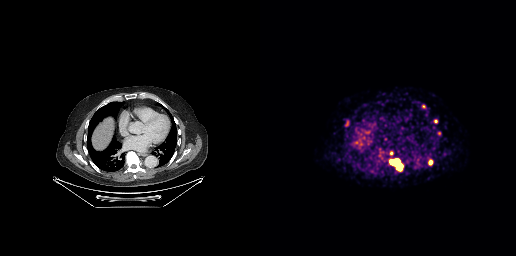
Coordinates are pixels of the whole 516×256 image, on the PET (right) panel. PSMA-avid tumor lesion bounding boxes (x1, y1, x2, y2): x1=389 y1=158 x2=403 y2=171 | x1=429 y1=160 x2=432 y2=164 | x1=434 y1=119 x2=437 y2=123. Small PSMA-avid foci (2 to 4 PET voxels across) near (center x, center y): (391, 153) | (347, 123) | (423, 106).